Technique: Two-panel axial: CT | PSMA PET, [18F]PSMA-1007 tracer. acquired on Siemens Biograph mCT Flow 20.
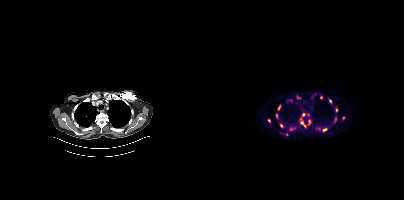
Findings: Coordinates are pixels of the whole 404×200 image, on the PET (right) panel. (showing 15 of 16 foci) PSMA-avid tumor lesion bounding boxes (x1, y1, x2, y2): x1=300 y1=118 x2=305 y2=127; x1=296 y1=95 x2=300 y2=99; x1=280 y1=123 x2=283 y2=127; x1=278 y1=105 x2=280 y2=110; x1=323 y1=128 x2=327 y2=131; x1=308 y1=120 x2=310 y2=124; x1=276 y1=113 x2=278 y2=118. Small PSMA-avid foci (2 to 4 PET voxels across) near (center x, center y): (303, 114); (269, 120); (330, 100); (336, 110); (312, 97); (343, 117); (308, 114); (290, 128).